Paired axial CT (left) and PSMA PET (right), 18F-PSMA tracer. Acquired on Siemens Biograph mCT Flow 20.
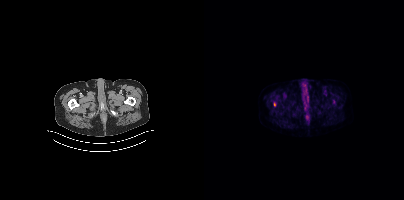
Coordinates are pixels of the whole 404×200 image, on the PET (right) panel. PSMA-avid tumor lesion bounding boxes:
| # | x0 | y0 | x1 | y1 |
|---|---|---|---|---|
| 1 | 274 | 102 | 275 | 106 |
Small PSMA-avid focus (2 to 4 PET voxels across) near (center x, center y): (333, 101).